Paired axial CT (left) and PSMA PET (right), [18F]PSMA-1007 tracer. Acquired on Siemens Biograph mCT Flow 20. PET matrix 200×200, 4.1 mm in-plane voxel size.
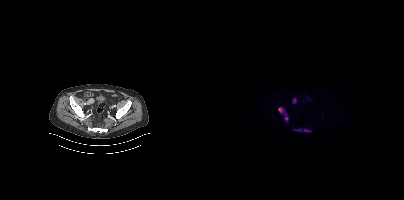
Coordinates are pixels of the whole 404×200 image, on the PET (right) panel. (showing 4 of 5 foci) PSMA-avid tumor lesion bounding boxes (x1, y1, x2, y2): x1=297 y1=128 x2=307 y2=131 | x1=278 y1=107 x2=282 y2=112. Small PSMA-avid foci (2 to 4 PET voxels across) near (center x, center y): (296, 101) | (310, 129).